modality: PSMA PET/CT | tracer: 18F | view: axial
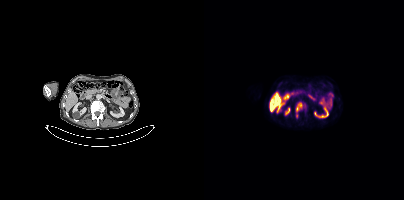
Coordinates are pixels of the whole 404×200 image, on the PET (right) panel. (showing 1 of 2 foci) PSMA-avid tumor lesion bounding box (x1, y1, x2, y2): x1=296 y1=103 x2=302 y2=111.